Technique: Two-panel axial: CT | PSMA PET, [18F]PSMA-1007 tracer. slice position z = -1167 mm. PET matrix 200×200, 4.1 mm in-plane voxel size.
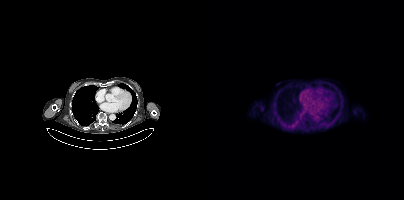
Findings: This slice has no annotated PSMA-avid lesion.